modality: PSMA PET/CT | tracer: 18F | view: axial
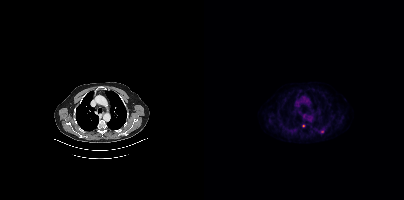
Coordinates are pixels of the whole 404×200 image, on the PET (right) panel. Small PSMA-avid focus (2 to 4 PET voxels across) near (center x, center y): (322, 131).